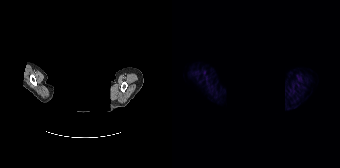
Negative for PSMA-avid disease on this slice. Any black rectangle over the head is a privacy mask, not anatomy. Paired axial CT (left) and PSMA PET (right), 18F tracer. Slice 173 of 195.